Technique: Paired axial CT (left) and PSMA PET (right), [18F]PSMA-1007 tracer.
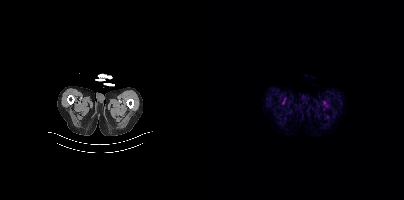
Findings: No PSMA-avid tumor lesions on this slice.